Paired axial CT (left) and PSMA PET (right), 18F-PSMA tracer. Acquired on GE Discovery 690.
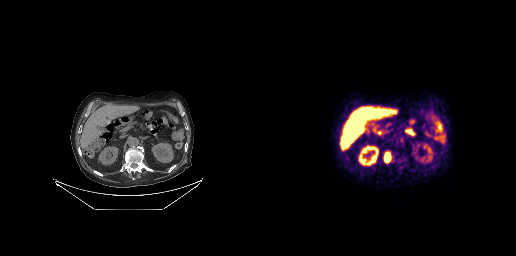
Coordinates are pixels of the whole 516×256 image, on the PET (right) panel. PSMA-avid tumor lesion bounding boxes:
| # | x0 | y0 | x1 | y1 |
|---|---|---|---|---|
| 1 | 384 | 152 | 392 | 163 |